Technique: Paired axial CT (left) and PSMA PET (right), 18F-PSMA tracer. PET matrix 200×200, 4.1 mm in-plane voxel size.
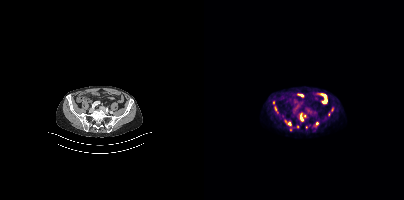
Findings: Coordinates are pixels of the whole 404×200 image, on the PET (right) panel. (showing 9 of 11 foci) PSMA-avid tumor lesion bounding boxes (x0,y0,x1,y1): [300,113,303,121]; [288,122,291,126]; [325,100,327,104]. Small PSMA-avid foci (2 to 4 PET voxels across) near (center x, center y): (332, 109); (275, 108); (317, 123); (273, 102); (304, 115); (290, 129).